Technique: Two-panel axial: CT | PSMA PET, 18F tracer. acquired on Siemens Biograph mCT Flow 20. PET matrix 200×200, 4.1 mm in-plane voxel size.
Note: The face region was removed for patient privacy by blanking a rectangle over the head.
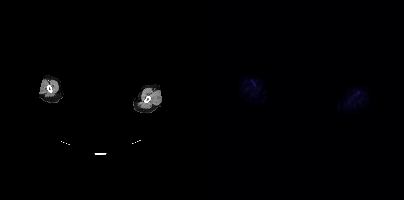
Findings: This slice has no annotated PSMA-avid lesion.